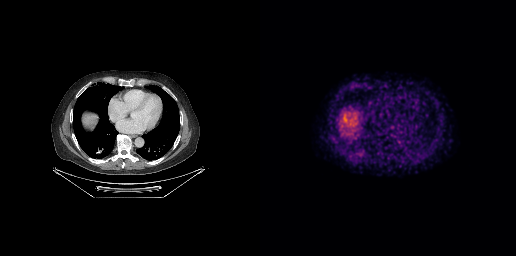
modality: PSMA PET/CT | tracer: 68Ga | view: axial
No tumor lesions annotated on this slice.